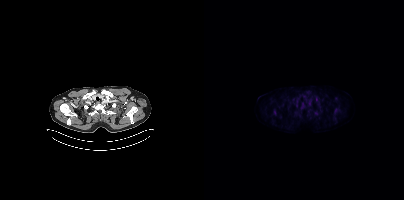
Findings: Coordinates are pixels of the whole 404×200 image, on the PET (right) panel. Small PSMA-avid focus (2 to 4 PET voxels across) near (center x, center y): (302, 106).
- Paired axial CT (left) and PSMA PET (right), 18F tracer
- slice 332 of 403